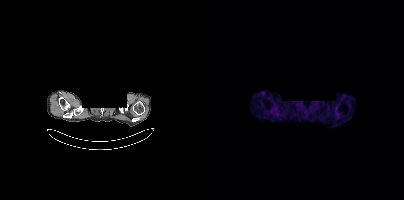
Paired axial CT (left) and PSMA PET (right), [68Ga]Ga-PSMA-11 tracer. Acquired on Siemens Biograph mCT Flow 20. Slice position z = -470 mm. PET matrix 200×200, 4.1 mm in-plane voxel size. A rectangle over the head was blacked out to remove identifiable facial features. No PSMA-avid tumor lesions on this slice.